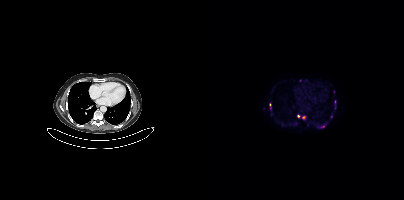
Findings: Coordinates are pixels of the whole 404×200 image, on the PET (right) panel. (showing 3 of 7 foci) Small PSMA-avid foci (2 to 4 PET voxels across) near (center x, center y): (304, 117) / (330, 117) / (323, 126).
- Two-panel axial: CT | PSMA PET, 68Ga tracer
- slice position z = -1099 mm
- PET matrix 200×200, 4.1 mm in-plane voxel size